modality: PSMA PET/CT | tracer: 18F-PSMA | view: axial | PET matrix: 200×200
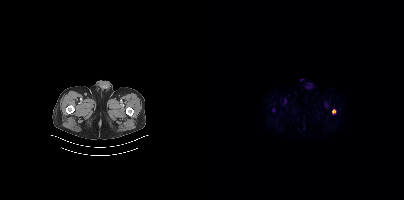
Coordinates are pixels of the whole 404×200 image, on the PET (right) panel. PSMA-avid tumor lesion bounding box (x0, y0)-(x1, y1): (332, 109)-(335, 113).